Two-panel axial: CT | PSMA PET, 18F-PSMA tracer. Acquired on Siemens Biograph mCT Flow 20. PET matrix 200×200, 4.1 mm in-plane voxel size.
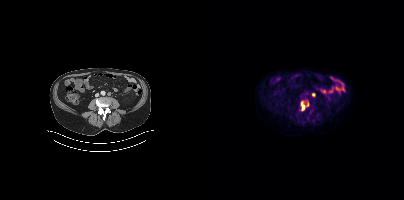
Coordinates are pixels of the whole 404×200 image, on the PET (right) panel. PSMA-avid tumor lesion bounding boxes:
| # | x0 | y0 | x1 | y1 |
|---|---|---|---|---|
| 1 | 301 | 101 | 305 | 110 |
Small PSMA-avid foci (2 to 4 PET voxels across) near (center x, center y): (307, 104); (313, 94).